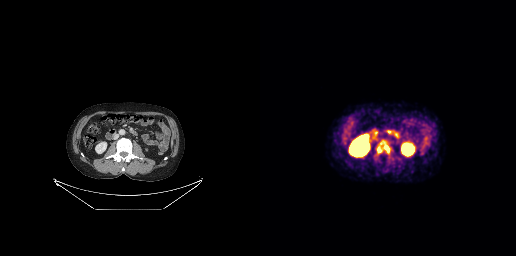
modality: PSMA PET/CT | tracer: [18F]PSMA-1007 | view: axial | PET matrix: 256×256
Coordinates are pixels of the whole 516×256 image, on the PET (right) panel. PSMA-avid tumor lesion bounding box (x1, y1, x2, y2): x1=377 y1=140 x2=390 y2=153.